- Two-panel axial: CT | PSMA PET, 18F-PSMA tracer
- acquired on Siemens Biograph mCT Flow 20
- PET matrix 200×200, 4.1 mm in-plane voxel size
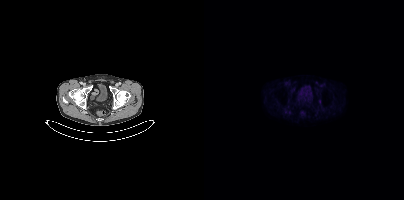
Findings: Coordinates are pixels of the whole 404×200 image, on the PET (right) panel. Small PSMA-avid focus (2 to 4 PET voxels across) near (center x, center y): (319, 101).